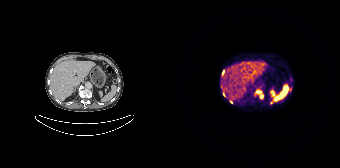
Findings: Coordinates are pixels of the whole 340×168 image, on the PET (right) panel. (showing 4 of 6 foci) Small PSMA-avid foci (2 to 4 PET voxels across) near (center x, center y): (271, 102), (231, 102), (222, 72), (223, 94).
- Two-panel axial: CT | PSMA PET, 68Ga tracer
- PET matrix 168×168, 4.1 mm in-plane voxel size